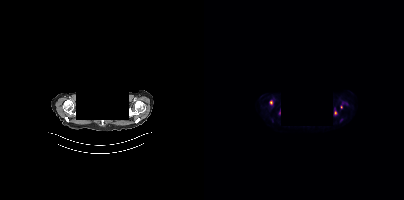
{"modality":"PSMA PET/CT","view":"axial","tracer":"18F-PSMA","image_size":[404,200],"boxes_on":"pet_panel","coord_format":"x0,y0,x1,y1","partial":true,"lesion_bboxes":[[334,110,336,114]],"small_foci_centers":[[271,102],[341,106],[341,119]],"de-identification":"facial region redacted"}